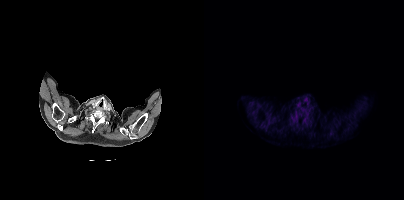
Technique: Left: CT. Right: PSMA PET, same axial level, 18F tracer. acquired on Siemens Biograph mCT Flow 20. PET matrix 200×200, 4.1 mm in-plane voxel size.
Findings: Negative for PSMA-avid disease on this slice.